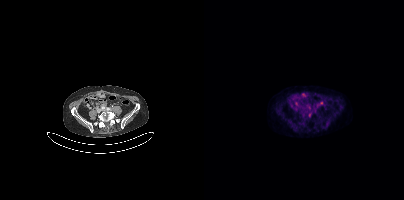
Two-panel axial: CT | PSMA PET, 18F-PSMA tracer. Acquired on Siemens Biograph mCT Flow 20. Slice position z = -1402 mm. Only PSMA-avid lesion pieces thinner than 2 PET voxels on this slice (not listed).